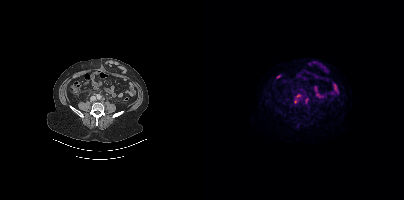
modality: PSMA PET/CT | tracer: [18F]PSMA-1007 | view: axial
Coordinates are pixels of the whole 404×200 image, on the PET (right) panel. (showing 2 of 3 foci) Small PSMA-avid foci (2 to 4 PET voxels across) near (center x, center y): (298, 95) / (306, 100).